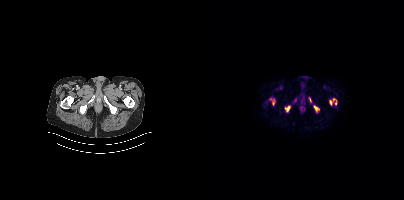
{"image_size":[404,200],"boxes_on":"pet_panel","coord_format":"x0,y0,x1,y1","lesion_bboxes":[[329,98,337,105],[285,106,290,111],[314,106,319,111],[272,99,274,104],[309,97,311,102]],"modality":"PSMA PET/CT","view":"axial","tracer":"18F"}